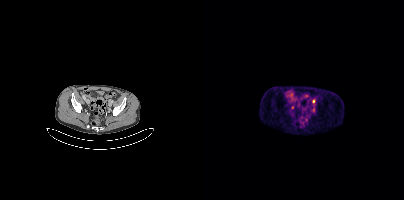
Technique: Two-panel axial: CT | PSMA PET, 68Ga-PSMA tracer. slice position z = -837 mm. PET matrix 200×200, 4.1 mm in-plane voxel size.
Findings: Coordinates are pixels of the whole 404×200 image, on the PET (right) panel. (showing 2 of 3 foci) Small PSMA-avid foci (2 to 4 PET voxels across) near (center x, center y): (313, 100), (313, 109).